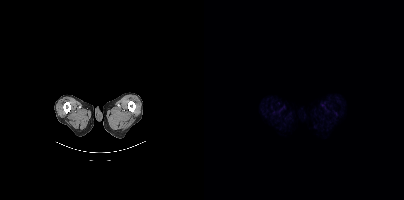
No tumor lesions annotated on this slice. Paired axial CT (left) and PSMA PET (right), 18F-PSMA tracer.